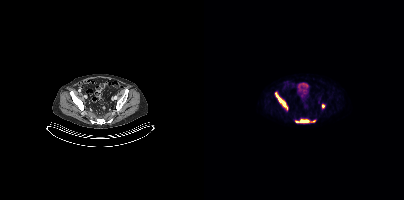
Coordinates are pixels of the whole 404×200 image, on the PET (right) panel. (showing 3 of 4 foci) PSMA-avid tumor lesion bounding boxes (x0, y0)-(x1, y1): (275, 92)-(287, 109) / (296, 119)-(309, 122). Small PSMA-avid focus (2 to 4 PET voxels across) near (center x, center y): (322, 106).
modality: PSMA PET/CT | tracer: 18F-PSMA | view: axial